modality: PSMA PET/CT | tracer: 18F-PSMA | view: axial
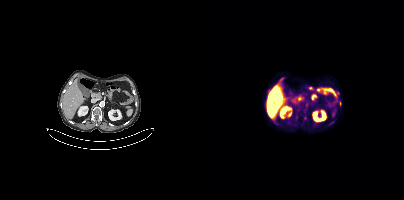
Coordinates are pixels of the whole 404×200 image, on the PET (right) panel. Small PSMA-avid focus (2 to 4 PET voxels across) near (center x, center y): (340, 103).